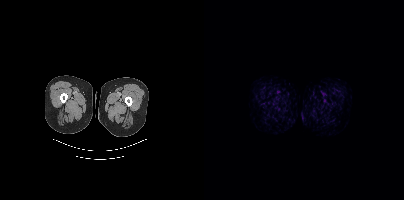
{"modality":"PSMA PET/CT","view":"axial","tracer":"18F-PSMA","image_size":[404,200],"boxes_on":"pet_panel","coord_format":"x0,y0,x1,y1","psma_avid_lesions":false}